Left: CT. Right: PSMA PET, same axial level, 18F-PSMA tracer. Slice 144 of 435. PET matrix 200×200, 4.1 mm in-plane voxel size.
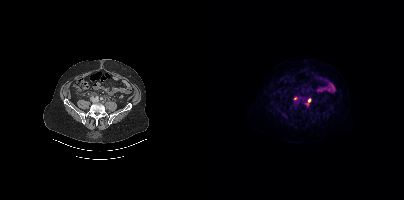
Coordinates are pixels of the whole 404×200 image, on the PET (right) panel. PSMA-avid tumor lesion bounding boxes:
| # | x0 | y0 | x1 | y1 |
|---|---|---|---|---|
| 1 | 307 | 99 | 310 | 104 |
Small PSMA-avid focus (2 to 4 PET voxels across) near (center x, center y): (295, 98).